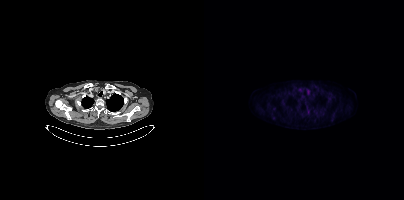
Paired axial CT (left) and PSMA PET (right), 18F tracer. Slice 342 of 421. No tumor lesions annotated on this slice.